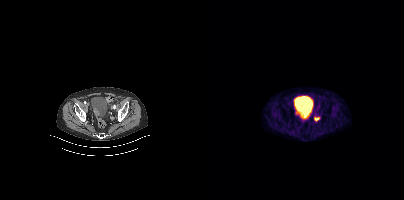
- Left: CT. Right: PSMA PET, same axial level, [68Ga]Ga-PSMA-11 tracer
- PET matrix 200×200, 4.1 mm in-plane voxel size
Findings: Coordinates are pixels of the whole 404×200 image, on the PET (right) panel. PSMA-avid tumor lesion bounding box (x0, y0)-(x1, y1): (314, 117)-(319, 120).